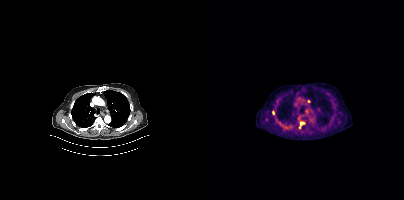
Coordinates are pixels of the whole 404×200 image, on the PET (right) panel. (showing 2 of 3 foci) PSMA-avid tumor lesion bounding box (x1, y1, x2, y2): x1=299 y1=121 x2=304 y2=128. Small PSMA-avid focus (2 to 4 PET voxels across) near (center x, center y): (308, 101).
modality: PSMA PET/CT | tracer: 18F | view: axial | PET matrix: 200×200